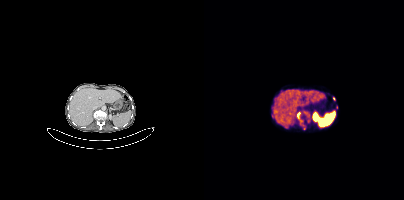
Paired axial CT (left) and PSMA PET (right), 68Ga tracer. Slice 204 of 393. PET matrix 200×200, 4.1 mm in-plane voxel size.
Coordinates are pixels of the whole 404×200 image, on the PET (right) panel. PSMA-avid tumor lesion bounding boxes (partial; 3 more foci not listed):
| # | x0 | y0 | x1 | y1 |
|---|---|---|---|---|
| 1 | 297 | 112 | 302 | 122 |
Small PSMA-avid foci (2 to 4 PET voxels across) near (center x, center y): (304, 127); (334, 98); (336, 107).